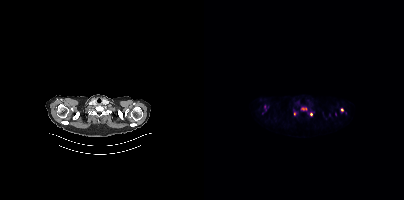
Technique: Paired axial CT (left) and PSMA PET (right), [18F]PSMA-1007 tracer. acquired on Siemens Biograph mCT Flow 20.
Findings: Coordinates are pixels of the whole 404×200 image, on the PET (right) panel. (showing 3 of 6 foci) Small PSMA-avid foci (2 to 4 PET voxels across) near (center x, center y): (311, 114); (294, 113); (341, 109).